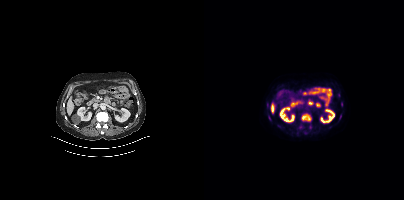
{"modality":"PSMA PET/CT","view":"axial","tracer":"18F-PSMA","image_size":[404,200],"boxes_on":"pet_panel","coord_format":"x0,y0,x1,y1","partial":true,"lesion_bboxes":[[301,113,311,121]],"small_foci_centers":[[340,115]]}